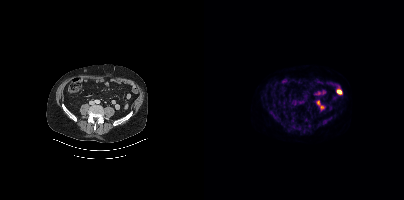
Paired axial CT (left) and PSMA PET (right), 18F tracer. Slice 161 of 462. PET matrix 200×200, 4.1 mm in-plane voxel size. This slice has no annotated PSMA-avid lesion.